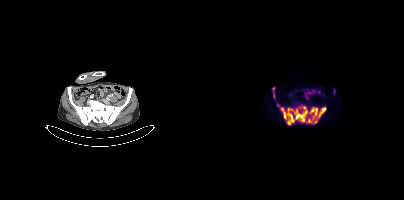
- Two-panel axial: CT | PSMA PET, 18F-PSMA tracer
- acquired on Siemens Biograph mCT Flow 20
Findings: Coordinates are pixels of the whole 404×200 image, on the PET (right) panel. PSMA-avid tumor lesion bounding boxes (x0, y0)-(x1, y1): (277, 103)-(326, 125); (272, 88)-(275, 98); (334, 89)-(335, 93). Small PSMA-avid focus (2 to 4 PET voxels across) near (center x, center y): (299, 107).